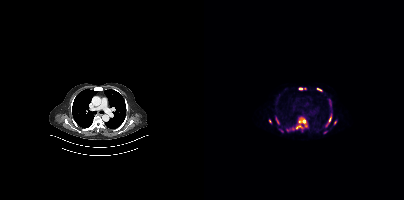
Left: CT. Right: PSMA PET, same axial level, 68Ga-PSMA tracer. Acquired on Siemens Biograph mCT Flow 20. PET matrix 200×200, 4.1 mm in-plane voxel size. Coordinates are pixels of the whole 404×200 image, on the PET (right) panel. PSMA-avid tumor lesion bounding boxes (x0,y0,x1,y1): [292,118,306,130]; [329,100,331,105]; [275,117,279,122]; [317,88,321,91]; [329,114,331,119]; [300,88,304,89]; [326,121,329,126]. Small PSMA-avid foci (2 to 4 PET voxels across) near (center x, center y): (287, 130); (335, 122); (270, 121).